modality: PSMA PET/CT | tracer: 18F-PSMA | view: axial
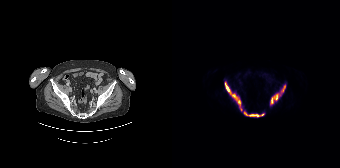
Coordinates are pixels of the whole 340×168 image, on the PET (right) panel. PSMA-avid tumor lesion bounding boxes (x1, y1, x2, y2): x1=224 y1=81 x2=242 y2=111 / x1=270 y1=84 x2=285 y2=105 / x1=243 y1=111 x2=264 y2=117.